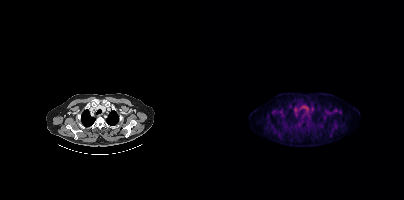
{"modality":"PSMA PET/CT","view":"axial","tracer":"18F-PSMA","image_size":[404,200],"boxes_on":"pet_panel","coord_format":"x0,y0,x1,y1","psma_avid_lesions":false}